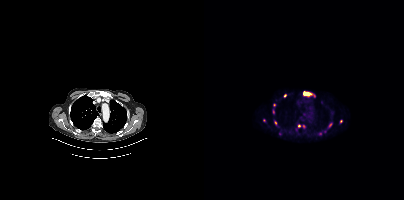
- Two-panel axial: CT | PSMA PET, [68Ga]Ga-PSMA-11 tracer
- acquired on Siemens Biograph mCT Flow 20
- slice position z = -1044 mm
Findings: Coordinates are pixels of the whole 404×200 image, on the PET (right) panel. (showing 8 of 9 foci) PSMA-avid tumor lesion bounding boxes (x0, y0)-(x1, y1): (304, 92)-(311, 95) | (298, 125)-(305, 128). Small PSMA-avid foci (2 to 4 PET voxels across) near (center x, center y): (285, 95) | (341, 121) | (330, 125) | (275, 123) | (274, 104) | (264, 120).